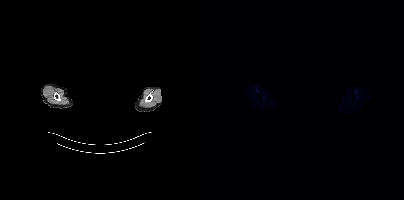
modality: PSMA PET/CT | tracer: 18F | view: axial | deidentification: privacy mask over head
This slice has no annotated PSMA-avid lesion.